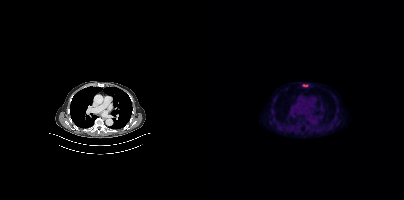
This slice has no annotated PSMA-avid lesion.